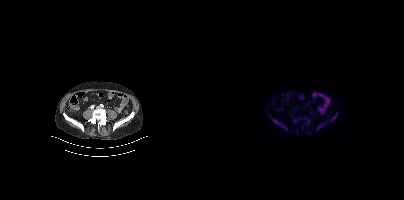
Technique: Paired axial CT (left) and PSMA PET (right), 18F tracer. acquired on Siemens Biograph mCT Flow 20. slice 148 of 427. PET matrix 200×200, 4.1 mm in-plane voxel size.
Findings: Coordinates are pixels of the whole 404×200 image, on the PET (right) panel. (showing 3 of 4 foci) PSMA-avid tumor lesion bounding boxes (x0,y0,x1,y1): [272,119,287,130] [317,124,324,130] [330,113,337,120].